Any black rectangle over the head is a privacy mask, not anatomy. Paired axial CT (left) and PSMA PET (right), 18F tracer. PET matrix 200×200, 4.1 mm in-plane voxel size.
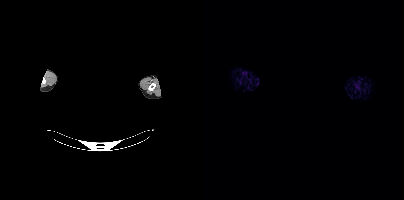
Negative for PSMA-avid disease on this slice.